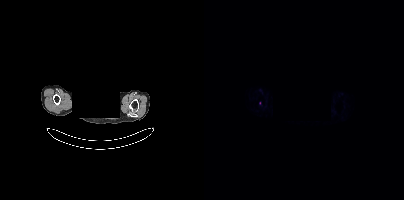
Any black rectangle over the head is a privacy mask, not anatomy. Paired axial CT (left) and PSMA PET (right), 68Ga tracer. Acquired on Siemens Biograph mCT Flow 20. Coordinates are pixels of the whole 404×200 image, on the PET (right) panel. Small PSMA-avid focus (2 to 4 PET voxels across) near (center x, center y): (259, 103).